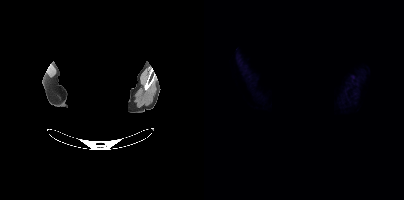
{"modality":"PSMA PET/CT","view":"axial","tracer":"18F","image_size":[404,200],"boxes_on":"pet_panel","coord_format":"x0,y0,x1,y1","psma_avid_lesions":false,"redaction":"face masked with black rectangle"}